Two-panel axial: CT | PSMA PET, [18F]PSMA-1007 tracer. Slice position z = -342 mm. PET matrix 200×200, 4.1 mm in-plane voxel size.
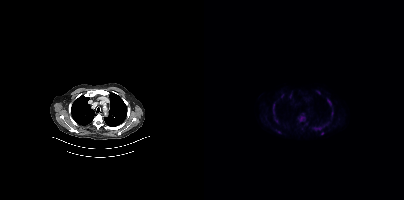
Coordinates are pixels of the whole 404×200 image, on the PET (right) panel. (showing 11 of 12 foci) PSMA-avid tumor lesion bounding boxes (x1, y1, x2, y2): x1=298 y1=116 x2=304 y2=121 | x1=314 y1=125 x2=324 y2=130 | x1=327 y1=99 x2=331 y2=105 | x1=273 y1=104 x2=274 y2=113. Small PSMA-avid foci (2 to 4 PET voxels across) near (center x, center y): (322, 133) | (332, 113) | (276, 120) | (279, 131) | (318, 92) | (282, 95) | (290, 96).